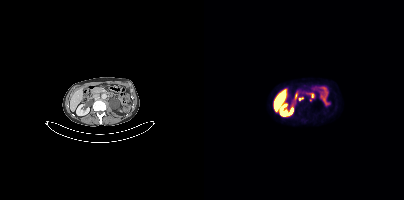
Findings: Coordinates are pixels of the whole 404×200 image, on the PET (right) panel. (showing 1 of 3 foci) Small PSMA-avid focus (2 to 4 PET voxels across) near (center x, center y): (299, 98).
Technique: Left: CT. Right: PSMA PET, same axial level, 18F tracer. slice 181 of 448.